Two-panel axial: CT | PSMA PET, 18F-PSMA tracer. Acquired on GE Discovery 690. Slice 15 of 263.
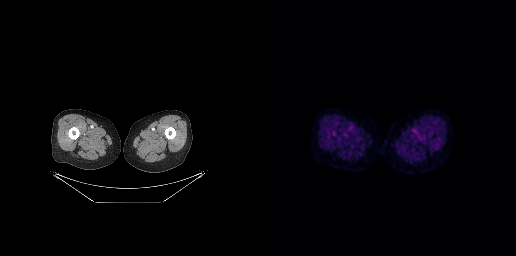
No PSMA-avid tumor lesions on this slice.